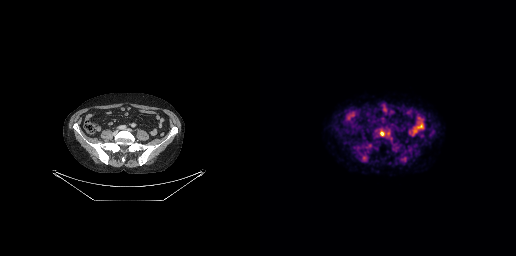
- Two-panel axial: CT | PSMA PET, [18F]PSMA-1007 tracer
Findings: Coordinates are pixels of the whole 516×256 image, on the PET (right) panel. Small PSMA-avid focus (2 to 4 PET voxels across) near (center x, center y): (381, 133).